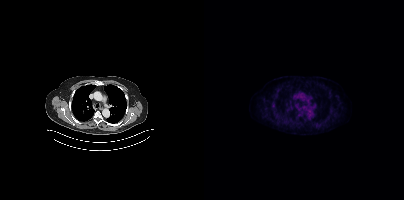
{"modality":"PSMA PET/CT","view":"axial","tracer":"18F","image_size":[404,200],"boxes_on":"pet_panel","coord_format":"x0,y0,x1,y1","psma_avid_lesions":false}